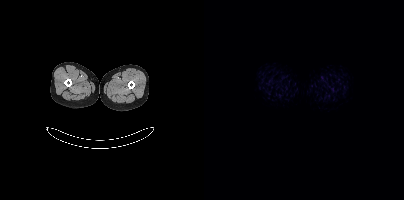
- Two-panel axial: CT | PSMA PET, [18F]PSMA-1007 tracer
Findings: No PSMA-avid tumor lesions on this slice.